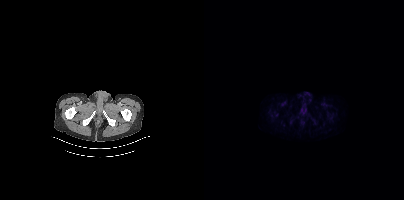
This slice has no annotated PSMA-avid lesion. Paired axial CT (left) and PSMA PET (right), 18F-PSMA tracer. Acquired on Siemens Biograph mCT Flow 20. PET matrix 200×200, 4.1 mm in-plane voxel size.